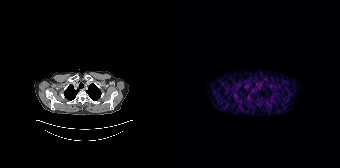
This slice has no annotated PSMA-avid lesion.
modality: PSMA PET/CT | tracer: 68Ga-PSMA | view: axial